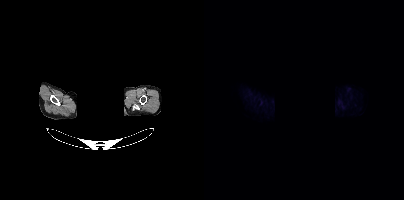
Findings: No tumor lesions annotated on this slice.
- Left: CT. Right: PSMA PET, same axial level, [18F]PSMA-1007 tracer
- privacy masking over the head, with the pixels inside a rectangle set to black